Left: CT. Right: PSMA PET, same axial level, 68Ga-PSMA tracer. Acquired on Siemens Biograph 64-4R TruePoint. PET matrix 168×168, 4.1 mm in-plane voxel size.
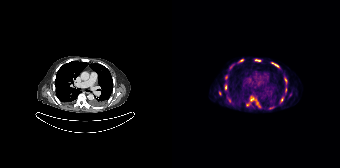
Coordinates are pixels of the whole 340×168 image, on the PET (right) panel. (showing 13 of 14 foci) PSMA-avid tumor lesion bounding boxes (x1, y1, x2, y2): x1=255 y1=101 x2=261 y2=108; x1=274 y1=63 x2=280 y2=68; x1=250 y1=96 x2=254 y2=101; x1=284 y1=77 x2=287 y2=83; x1=255 y1=59 x2=260 y2=61; x1=225 y1=84 x2=226 y2=89; x1=281 y1=97 x2=283 y2=101. Small PSMA-avid foci (2 to 4 PET voxels across) near (center x, center y): (241, 60); (226, 78); (285, 89); (247, 104); (219, 93); (229, 100).